modality: PSMA PET/CT | tracer: [18F]PSMA-1007 | view: axial
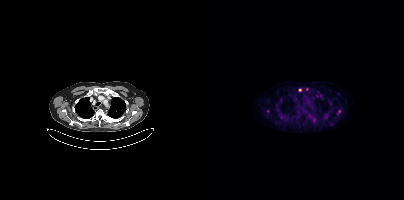
Coordinates are pixels of the whole 404×200 image, on the PET (right) panel. (showing 1 of 4 foci) Small PSMA-avid focus (2 to 4 PET voxels across) near (center x, center y): (300, 90).